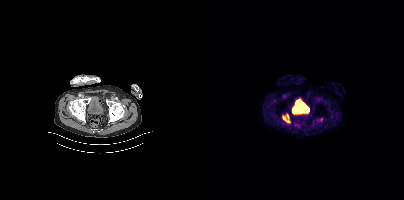
Coordinates are pixels of the whole 404×200 image, on the PET (right) panel. PSMA-avid tumor lesion bounding box (x0, y0)-(x1, y1): (282, 114)-(289, 122). Small PSMA-avid focus (2 to 4 PET voxels across) near (center x, center y): (321, 119).